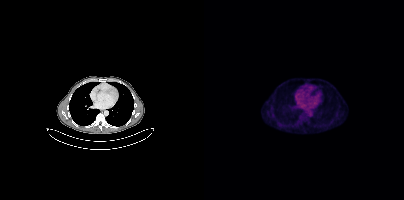
Paired axial CT (left) and PSMA PET (right), 18F tracer. Slice 257 of 417. PET matrix 200×200, 4.1 mm in-plane voxel size. No tumor lesions annotated on this slice.